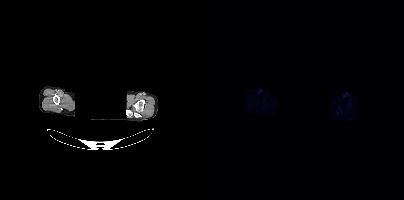
Findings: This slice has no annotated PSMA-avid lesion.
Technique: Two-panel axial: CT | PSMA PET, 18F-PSMA tracer. PET matrix 200×200, 4.1 mm in-plane voxel size.
Note: An anonymization step blacked out a rectangle over the head in this scan.